- Left: CT. Right: PSMA PET, same axial level, [18F]PSMA-1007 tracer
- slice 303 of 403
- PET matrix 200×200, 4.1 mm in-plane voxel size
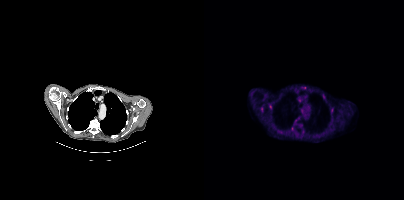
Findings: Coordinates are pixels of the whole 404×200 image, on the PET (right) panel. (showing 1 of 3 foci) Small PSMA-avid focus (2 to 4 PET voxels across) near (center x, center y): (270, 106).